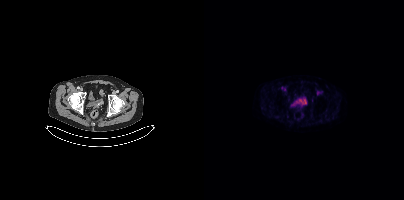
modality: PSMA PET/CT | tracer: 18F-PSMA | view: axial
Coordinates are pixels of the whole 404×200 image, on the PET (right) panel. Small PSMA-avid focus (2 to 4 PET voxels across) near (center x, center y): (304, 102).